- Left: CT. Right: PSMA PET, same axial level, 18F-PSMA tracer
- acquired on Siemens Biograph mCT Flow 20
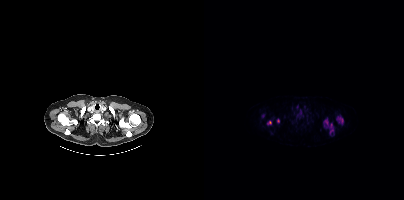
Findings: Coordinates are pixels of the whole 404×200 image, on the PET (right) panel. (showing 5 of 6 foci) PSMA-avid tumor lesion bounding boxes (x0,y0,x1,y1): [336,116,343,124]; [330,123,333,133]; [324,118,328,126]. Small PSMA-avid foci (2 to 4 PET voxels across) near (center x, center y): (269, 122); (278, 120).